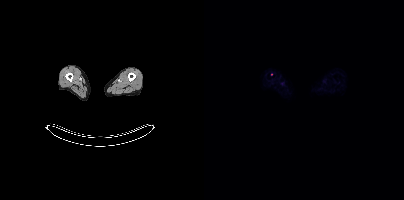
{"modality":"PSMA PET/CT","view":"axial","tracer":"18F-PSMA","image_size":[404,200],"boxes_on":"pet_panel","coord_format":"x0,y0,x1,y1","partial":true,"lesion_bboxes":[]}